Technique: Left: CT. Right: PSMA PET, same axial level, 18F tracer.
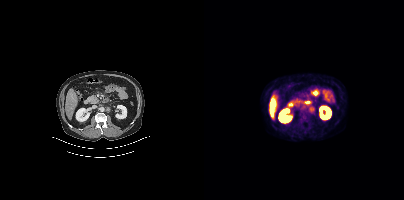
Findings: Coordinates are pixels of the whole 404×200 image, on the PET (right) panel. PSMA-avid tumor lesion bounding box (x0, y0)-(x1, y1): (310, 107)-(313, 111).